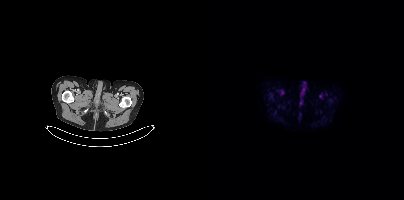
{"modality":"PSMA PET/CT","view":"axial","tracer":"[18F]PSMA-1007","image_size":[404,200],"boxes_on":"pet_panel","coord_format":"x0,y0,x1,y1","psma_avid_lesions":false}